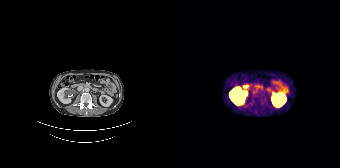
Left: CT. Right: PSMA PET, same axial level, [68Ga]Ga-PSMA-11 tracer. Slice 88 of 195. PET matrix 168×168, 4.1 mm in-plane voxel size. No tumor lesions annotated on this slice.